Two-panel axial: CT | PSMA PET, [18F]PSMA-1007 tracer. Slice position z = -285 mm.
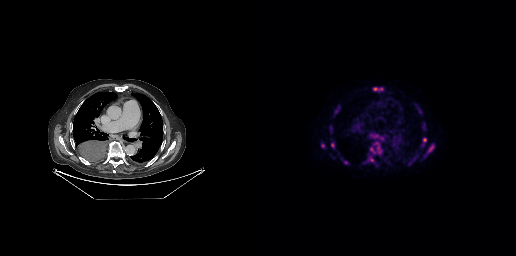
Coordinates are pixels of the whole 516×256 image, on the PET (right) panel. PSMA-avid tumor lesion bounding boxes (partial; 3 more foci not listed):
| # | x0 | y0 | x1 | y1 |
|---|---|---|---|---|
| 1 | 331 | 143 | 334 | 147 |
Small PSMA-avid foci (2 to 4 PET voxels across) near (center x, center y): (322, 145); (424, 139); (347, 162); (431, 148); (375, 89); (371, 149); (372, 159).